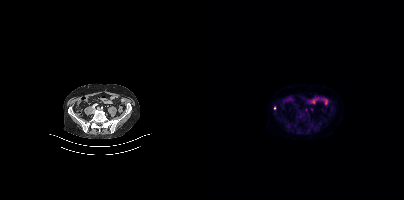
{"modality":"PSMA PET/CT","view":"axial","tracer":"[18F]PSMA-1007","image_size":[404,200],"boxes_on":"pet_panel","coord_format":"x0,y0,x1,y1","lesion_bboxes":[],"small_foci_centers":[[274,107]]}